modality: PSMA PET/CT | tracer: [68Ga]Ga-PSMA-11 | view: axial | PET matrix: 256×256
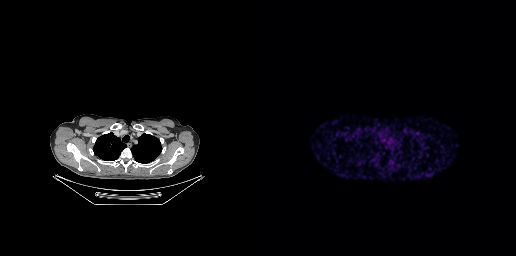
Negative for PSMA-avid disease on this slice.